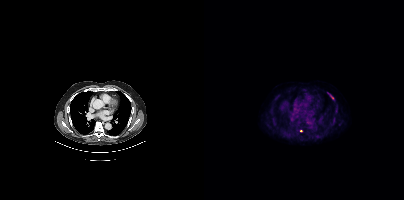
Two-panel axial: CT | PSMA PET, [18F]PSMA-1007 tracer. PET matrix 200×200, 4.1 mm in-plane voxel size.
Coordinates are pixels of the whole 404×200 image, on the PET (right) panel. PSMA-avid tumor lesion bounding boxes:
| # | x0 | y0 | x1 | y1 |
|---|---|---|---|---|
| 1 | 330 | 95 | 333 | 99 |
Small PSMA-avid focus (2 to 4 PET voxels across) near (center x, center y): (301, 131).